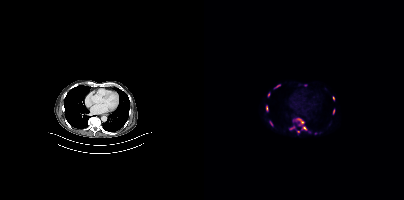
Coordinates are pixels of the whole 404×200 image, on the PET (right) panel. (showing 9 of 10 foci) PSMA-avid tumor lesion bounding boxes (x0,y0,x1,y1): [293,118,306,130] [266,105,268,111] [290,126,295,129] [333,109,334,114] [333,96,334,100]. Small PSMA-avid foci (2 to 4 PET voxels across) near (center x, center y): (298, 131) (268, 94) (271, 123) (278, 85).